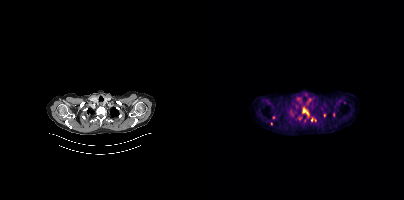
Coordinates are pixels of the whole 404×200 image, on the PET (right) panel. (showing 4 of 6 foci) PSMA-avid tumor lesion bounding box (x0,y0,x1,y1): [302,107,308,115]. Small PSMA-avid foci (2 to 4 PET voxels across) near (center x, center y): (324, 115) (311, 119) (271, 123).